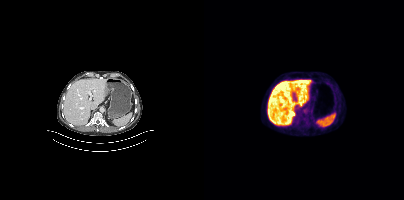
{"image_size":[404,200],"boxes_on":"pet_panel","coord_format":"x0,y0,x1,y1","psma_avid_lesions":false,"modality":"PSMA PET/CT","view":"axial","tracer":"18F"}